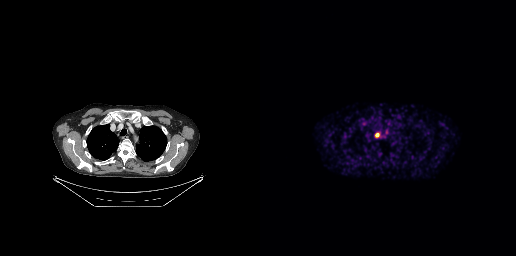
Coordinates are pixels of the whole 516×256 image, on the PET (right) panel. PSMA-avid tumor lesion bounding box (x0, y0)-(x1, y1): (376, 133)-(379, 137).